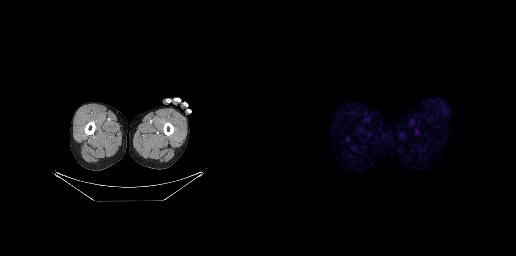
{"modality":"PSMA PET/CT","view":"axial","tracer":"68Ga-PSMA","image_size":[516,256],"boxes_on":"pet_panel","coord_format":"x0,y0,x1,y1","psma_avid_lesions":false}